Two-panel axial: CT | PSMA PET, 68Ga tracer. Acquired on GE Discovery 690. Slice 177 of 263.
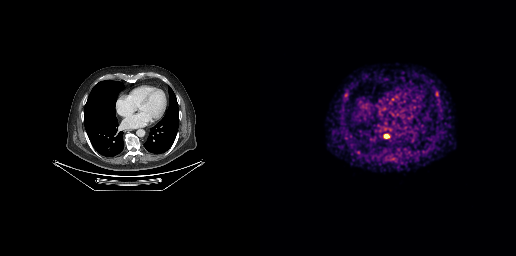
Coordinates are pixels of the whole 516×256 image, on the PET (right) panel. PSMA-avid tumor lesion bounding box (x1, y1, x2, y2): x1=384 y1=135 x2=388 y2=137.